Paired axial CT (left) and PSMA PET (right), 68Ga-PSMA tracer. PET matrix 256×256, 2.7 mm in-plane voxel size.
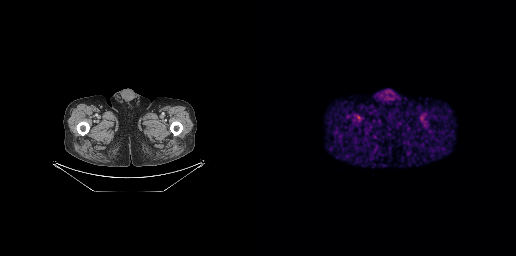
Negative for PSMA-avid disease on this slice.